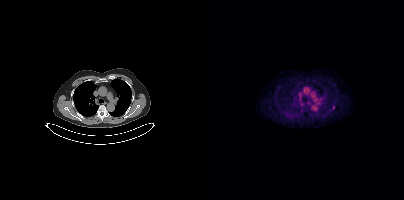
Coordinates are pixels of the whole 404×200 image, on the PET (right) panel. Small PSMA-avid focus (2 to 4 PET voxels across) near (center x, center y): (333, 107). Two-panel axial: CT | PSMA PET, 18F-PSMA tracer. Slice position z = -1020 mm. PET matrix 200×200, 4.1 mm in-plane voxel size.